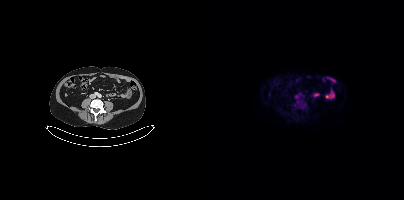
No PSMA-avid tumor lesions on this slice. Paired axial CT (left) and PSMA PET (right), 18F tracer.